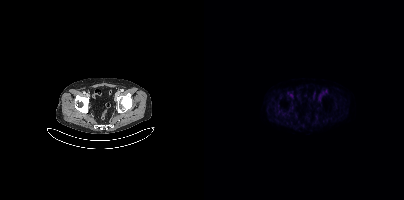
{"modality":"PSMA PET/CT","view":"axial","tracer":"18F-PSMA","image_size":[404,200],"boxes_on":"pet_panel","coord_format":"x0,y0,x1,y1","psma_avid_lesions":false}